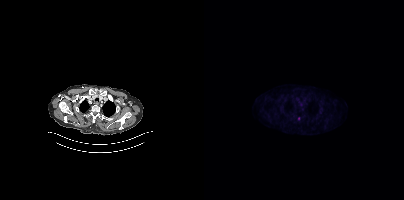
Left: CT. Right: PSMA PET, same axial level, 18F-PSMA tracer. Slice position z = -486 mm. PET matrix 200×200, 4.1 mm in-plane voxel size. Coordinates are pixels of the whole 404×200 image, on the PET (right) panel. Small PSMA-avid focus (2 to 4 PET voxels across) near (center x, center y): (298, 118).